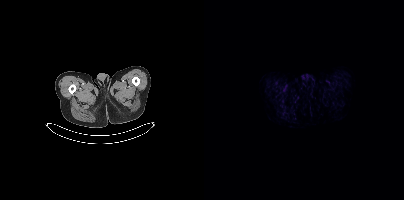
Negative for PSMA-avid disease on this slice.